Technique: Left: CT. Right: PSMA PET, same axial level, 18F-PSMA tracer. slice 69 of 411.
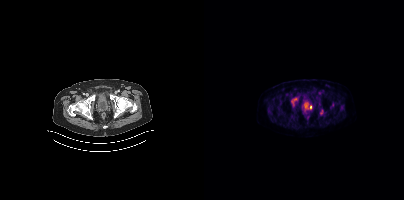
Findings: Coordinates are pixels of the whole 404×200 image, on the PET (right) panel. (showing 3 of 5 foci) PSMA-avid tumor lesion bounding boxes (x1, y1, x2, y2): x1=304 y1=102 x2=308 y2=108 | x1=291 y1=98 x2=296 y2=104. Small PSMA-avid focus (2 to 4 PET voxels across) near (center x, center y): (310, 106).